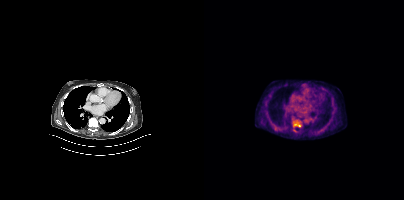
modality: PSMA PET/CT | tracer: 18F-PSMA | view: axial | PET matrix: 200×200
Coordinates are pixels of the whole 404×200 image, on the PET (right) panel. PSMA-avid tumor lesion bounding box (x0,y0,x1,y1): [296,123,300,127].